Technique: Left: CT. Right: PSMA PET, same axial level, [18F]PSMA-1007 tracer. acquired on Siemens Biograph 64-4R TruePoint. slice 112 of 165. PET matrix 168×168, 4.1 mm in-plane voxel size.
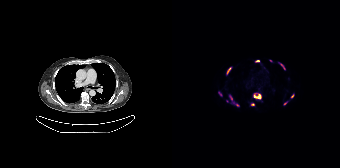
Findings: Coordinates are pixels of the whole 340×168 image, on the PET (right) panel. (showing 11 of 12 foci) PSMA-avid tumor lesion bounding boxes (x0, y0)-(x1, y1): (253, 93)-(261, 99) | (226, 67)-(231, 74) | (279, 62)-(285, 69) | (233, 102)-(239, 106) | (229, 95)-(232, 100) | (255, 60)-(259, 62) | (291, 94)-(294, 98) | (283, 101)-(287, 105) | (218, 92)-(222, 95). Small PSMA-avid foci (2 to 4 PET voxels across) near (center x, center y): (252, 104) | (270, 60).